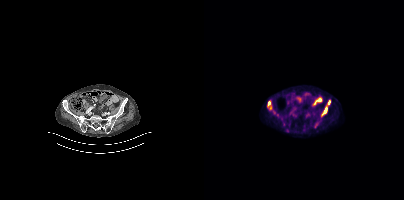
Coordinates are pixels of the whole 404×200 image, on the PET (right) panel. PSMA-avid tumor lesion bounding boxes (x0,y0,x1,y1): [268,101,272,109] [325,106,327,111]. Small PSMA-avid focus (2 to 4 PET voxels across) near (center x, center y): (328, 103).